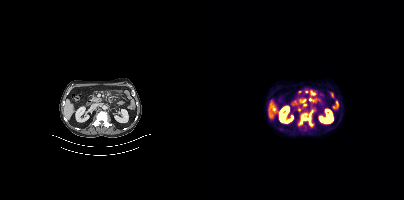
Findings: Coordinates are pixels of the whole 404×200 image, on the PET (right) panel. (showing 2 of 3 foci) PSMA-avid tumor lesion bounding box (x0, y0)-(x1, y1): (298, 113)-(314, 127). Small PSMA-avid focus (2 to 4 PET voxels across) near (center x, center y): (304, 104).
Technique: Paired axial CT (left) and PSMA PET (right), 18F-PSMA tracer.